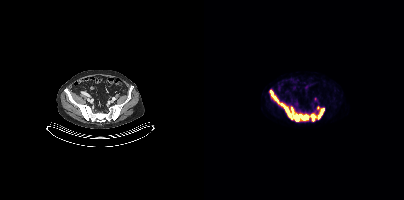
Coordinates are pixels of the whole 404×200 image, on the PET (right) panel. (showing 3 of 4 foci) PSMA-avid tumor lesion bounding boxes (x1, y1, x2, y2): x1=270 y1=90 x2=308 y2=121; x1=318 y1=108 x2=324 y2=118; x1=311 y1=114 x2=314 y2=120.